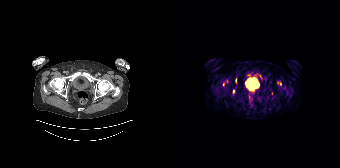
{"modality":"PSMA PET/CT","view":"axial","tracer":"68Ga","image_size":[340,168],"boxes_on":"pet_panel","coord_format":"x0,y0,x1,y1","partial":true,"lesion_bboxes":[],"small_foci_centers":[[233,91],[280,83]]}